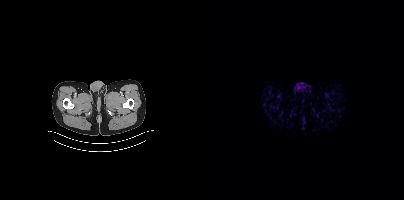
Two-panel axial: CT | PSMA PET, 68Ga tracer. Negative for PSMA-avid disease on this slice.